Left: CT. Right: PSMA PET, same axial level, 18F tracer. PET matrix 168×168, 4.1 mm in-plane voxel size.
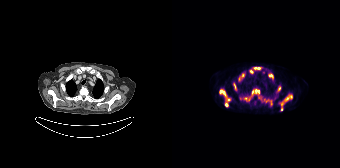
Coordinates are pixels of the whole 340×168 image, on the PET (right) panel. PSMA-avid tumor lesion bounding boxes:
| # | x0 | y0 | x1 | y1 |
|---|---|---|---|---|
| 1 | 244 | 88 | 261 | 101 |
| 2 | 219 | 89 | 230 | 107 |
| 3 | 279 | 94 | 292 | 110 |
| 4 | 264 | 99 | 272 | 105 |
| 5 | 238 | 73 | 244 | 79 |
| 6 | 253 | 67 | 261 | 69 |
| 7 | 233 | 83 | 236 | 90 |
| 8 | 277 | 86 | 280 | 91 |
| 9 | 249 | 69 | 253 | 73 |
| 10 | 268 | 74 | 272 | 77 |